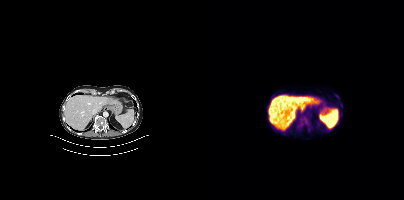
{"modality":"PSMA PET/CT","view":"axial","tracer":"18F-PSMA","image_size":[404,200],"boxes_on":"pet_panel","coord_format":"x0,y0,x1,y1","psma_avid_lesions":false}